Technique: Paired axial CT (left) and PSMA PET (right), 18F tracer. slice position z = -804 mm. PET matrix 200×200, 4.1 mm in-plane voxel size.
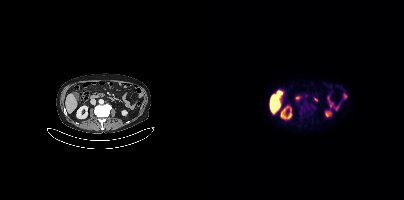
Findings: No PSMA-avid tumor lesions on this slice.